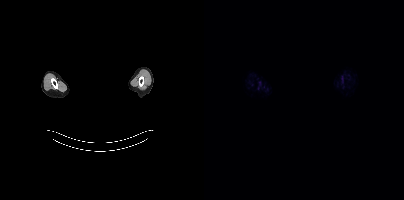
This slice has no annotated PSMA-avid lesion. Paired axial CT (left) and PSMA PET (right), 18F-PSMA tracer. Acquired on Siemens Biograph mCT Flow 20. Slice 413 of 423. The head region is masked for de-identification.